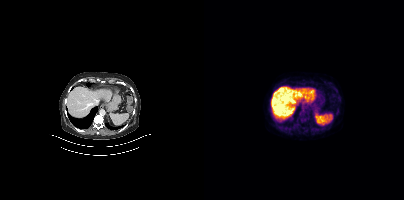
No PSMA-avid tumor lesions on this slice.